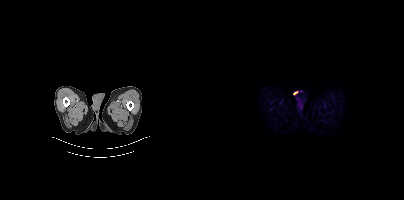
Negative for PSMA-avid disease on this slice.